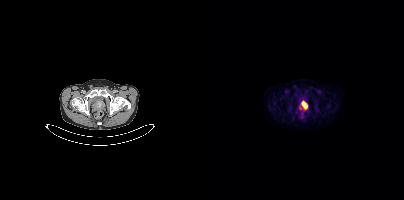
{"modality":"PSMA PET/CT","view":"axial","tracer":"18F","image_size":[404,200],"boxes_on":"pet_panel","coord_format":"x0,y0,x1,y1","lesion_bboxes":[[301,100,307,109]],"small_foci_centers":[[300,108]]}